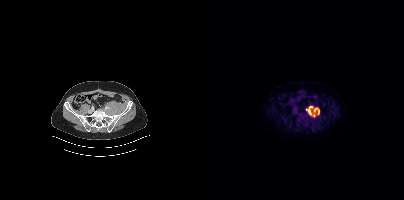
Coordinates are pixels of the whole 404×200 image, on the PET (right) panel. PSMA-avid tumor lesion bounding box (x1, y1, x2, y2): x1=306 y1=106 x2=319 y2=117.